modality: PSMA PET/CT | tracer: 68Ga | view: axial | PET matrix: 168×168
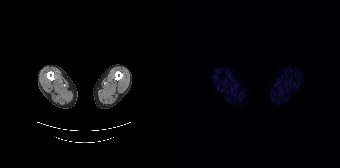
Negative for PSMA-avid disease on this slice.